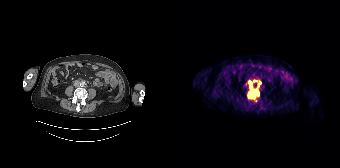
{"modality":"PSMA PET/CT","view":"axial","tracer":"68Ga","image_size":[340,168],"boxes_on":"pet_panel","coord_format":"x0,y0,x1,y1","lesion_bboxes":[[248,89,259,97],[248,81,252,87],[258,81,260,86]]}